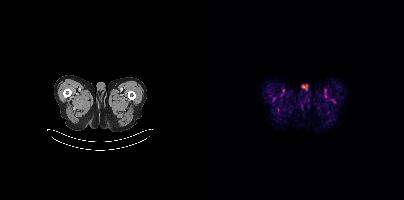
{"modality":"PSMA PET/CT","view":"axial","tracer":"[18F]PSMA-1007","image_size":[404,200],"boxes_on":"pet_panel","coord_format":"x0,y0,x1,y1","psma_avid_lesions":false}